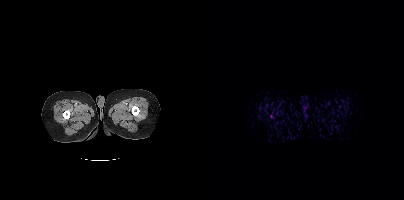
Findings: This slice has no annotated PSMA-avid lesion.
- Paired axial CT (left) and PSMA PET (right), 68Ga-PSMA tracer
- slice position z = 171 mm